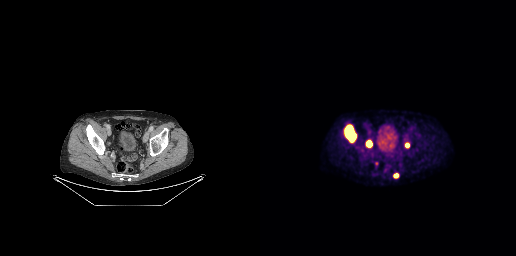
modality: PSMA PET/CT | tracer: [18F]PSMA-1007 | view: axial | PET matrix: 256×256
Coordinates are pixels of the whole 516×256 image, on the PET (right) panel. PSMA-avid tumor lesion bounding boxes (x0,y0,x1,y1): [345,125,355,141] [367,141,371,146] [405,143,409,147] [394,174,398,177].